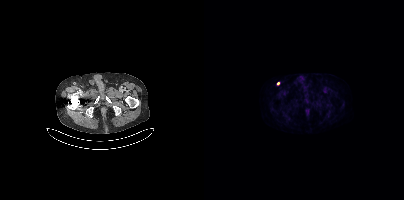
{"modality":"PSMA PET/CT","view":"axial","tracer":"[18F]PSMA-1007","image_size":[404,200],"boxes_on":"pet_panel","coord_format":"x0,y0,x1,y1","lesion_bboxes":[],"small_foci_centers":[[278,83]]}